Technique: Left: CT. Right: PSMA PET, same axial level, 18F tracer. acquired on GE Discovery 690. PET matrix 256×256, 2.7 mm in-plane voxel size.
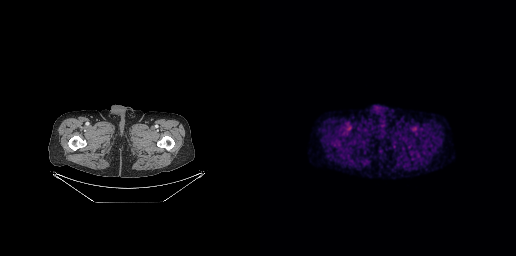
Findings: Negative for PSMA-avid disease on this slice.